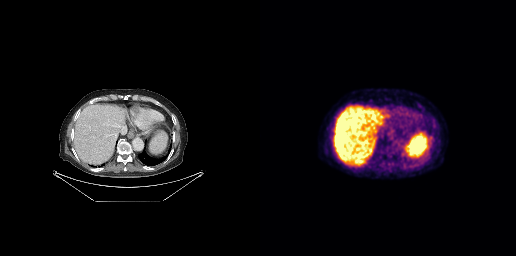
No PSMA-avid tumor lesions on this slice.
modality: PSMA PET/CT | tracer: 18F-PSMA | view: axial | PET matrix: 256×256